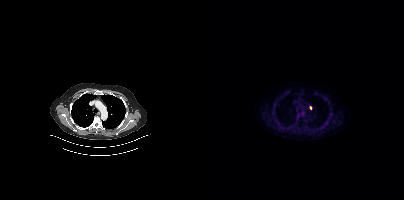
- Paired axial CT (left) and PSMA PET (right), 18F-PSMA tracer
- acquired on Siemens Biograph mCT Flow 20
- PET matrix 200×200, 4.1 mm in-plane voxel size
Findings: Coordinates are pixels of the whole 404×200 image, on the PET (right) panel. Small PSMA-avid focus (2 to 4 PET voxels across) near (center x, center y): (310, 107).